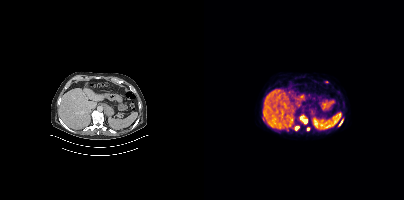
modality: PSMA PET/CT | tracer: 18F-PSMA | view: axial
Coordinates are pixels of the whole 404×200 image, on the PET (right) panel. PSMA-avid tumor lesion bounding boxes (x1, y1, x2, y2): x1=300 y1=116 x2=307 y2=123; x1=295 y1=126 x2=299 y2=130; x1=339 y1=120 x2=342 y2=125. Small PSMA-avid focus (2 to 4 PET voxels across) near (center x, center y): (308, 129).